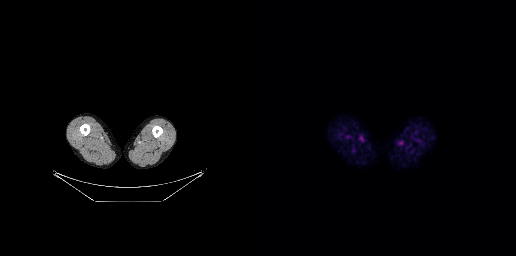
Left: CT. Right: PSMA PET, same axial level, 18F tracer. Slice position z = -933 mm. No PSMA-avid tumor lesions on this slice.